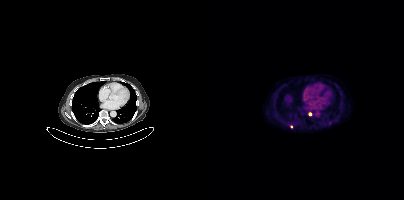
Coordinates are pixels of the whole 404×200 image, on the PET (right) panel. Small PSMA-avid foci (2 to 4 PET voxels across) near (center x, center y): (310, 114), (291, 126).